Left: CT. Right: PSMA PET, same axial level, 18F tracer. Slice 96 of 466.
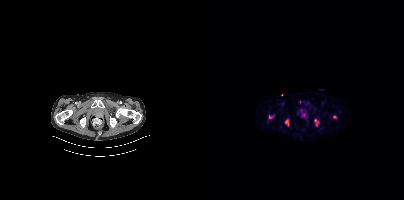
Coordinates are pixels of the whole 404×200 image, on the PET (right) panel. PSMA-avid tumor lesion bounding boxes:
| # | x0 | y0 | x1 | y1 |
|---|---|---|---|---|
| 1 | 314 | 119 | 318 | 125 |
| 2 | 285 | 120 | 288 | 125 |
Small PSMA-avid focus (2 to 4 PET voxels across) near (center x, center y): (334, 116).